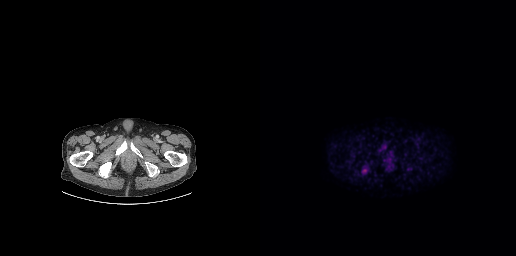
Coordinates are pixels of the whole 516×256 image, on the PET (right) panel. PSMA-avid tumor lesion bounding box (x0,y0,x1,y1): [361,163,369,174].